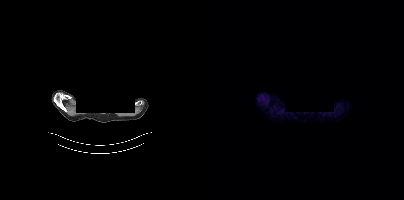
{"image_size":[404,200],"boxes_on":"pet_panel","coord_format":"x0,y0,x1,y1","psma_avid_lesions":false,"modality":"PSMA PET/CT","view":"axial","tracer":"[18F]PSMA-1007","deidentification":"face masked with black rectangle"}